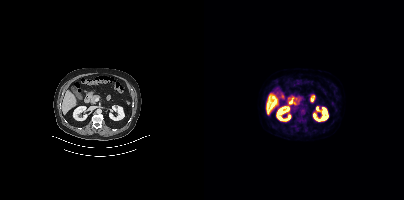
modality: PSMA PET/CT | tracer: 18F | view: axial | PET matrix: 200×200
This slice has no annotated PSMA-avid lesion.